- Two-panel axial: CT | PSMA PET, 18F tracer
- PET matrix 200×200, 4.1 mm in-plane voxel size
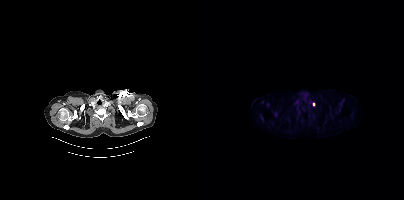
Findings: Coordinates are pixels of the whole 404×200 image, on the PET (right) panel. Small PSMA-avid focus (2 to 4 PET voxels across) near (center x, center y): (313, 104).